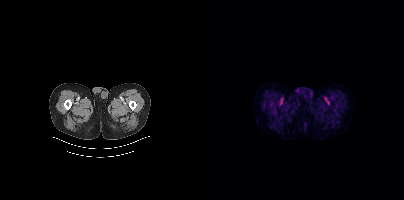
Findings: Negative for PSMA-avid disease on this slice.
- Two-panel axial: CT | PSMA PET, 18F-PSMA tracer
- acquired on Siemens Biograph mCT Flow 20
- PET matrix 200×200, 4.1 mm in-plane voxel size